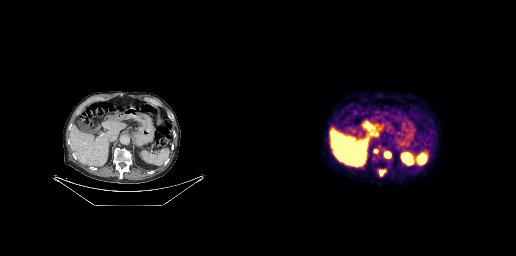
{"modality":"PSMA PET/CT","view":"axial","tracer":"18F","image_size":[516,256],"boxes_on":"pet_panel","coord_format":"x0,y0,x1,y1","lesion_bboxes":[[378,169,386,176],[384,152,391,158],[372,155,379,161]],"small_foci_centers":[[375,150]]}